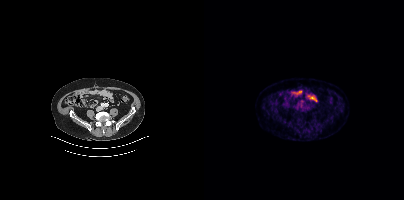
Paired axial CT (left) and PSMA PET (right), [68Ga]Ga-PSMA-11 tracer. Coordinates are pixels of the whole 404×200 image, on the PET (right) panel. Small PSMA-avid focus (2 to 4 PET voxels across) near (center x, center y): (301, 105).